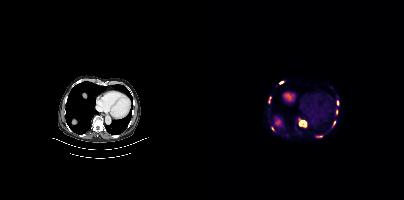
Technique: Paired axial CT (left) and PSMA PET (right), 68Ga-PSMA tracer. acquired on Siemens Biograph mCT Flow 20. PET matrix 200×200, 4.1 mm in-plane voxel size.
Findings: Coordinates are pixels of the whole 404×200 image, on the PET (right) panel. (showing 7 of 9 foci) PSMA-avid tumor lesion bounding boxes (x0, y0)-(x1, y1): (299, 120)-(306, 127) | (317, 136)-(322, 137) | (333, 121)-(335, 125) | (336, 110)-(337, 114). Small PSMA-avid foci (2 to 4 PET voxels across) near (center x, center y): (337, 102) | (272, 128) | (281, 82).